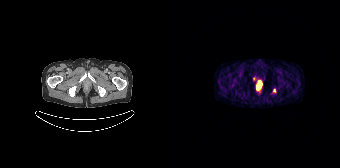
Coordinates are pixels of the whole 340×168 image, on the PET (right) panel. (showing 2 of 3 foci) PSMA-avid tumor lesion bounding box (x0, y0)-(x1, y1): (256, 85)-(259, 89). Small PSMA-avid focus (2 to 4 PET voxels across) near (center x, center y): (259, 82).